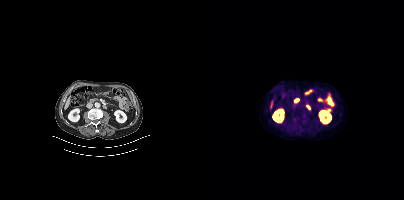
No tumor lesions annotated on this slice. Paired axial CT (left) and PSMA PET (right), 18F tracer. Slice position z = 184 mm. PET matrix 200×200, 4.1 mm in-plane voxel size.